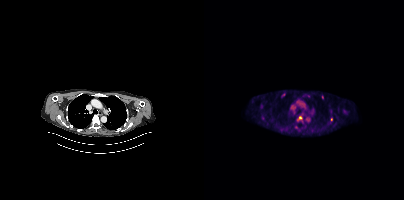
Coordinates are pixels of the whole 404×200 image, on the PET (right) panel. PSMA-avid tumor lesion bounding boxes (partial; 1 more focus not listed):
| # | x0 | y0 | x1 | y1 |
|---|---|---|---|---|
| 1 | 297 | 116 | 302 | 120 |
| 2 | 281 | 93 | 285 | 97 |
Small PSMA-avid foci (2 to 4 PET voxels across) near (center x, center y): (331, 119); (322, 97).
Paired axial CT (left) and PSMA PET (right), [18F]PSMA-1007 tracer. Acquired on Siemens Biograph mCT Flow 20.